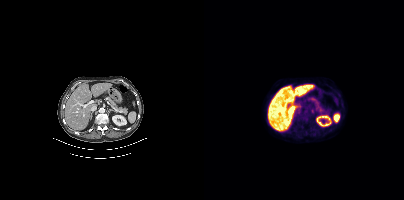
{"modality":"PSMA PET/CT","view":"axial","tracer":"18F","image_size":[404,200],"boxes_on":"pet_panel","coord_format":"x0,y0,x1,y1","psma_avid_lesions":false}